modality: PSMA PET/CT | tracer: 18F | view: axial | PET matrix: 200×200
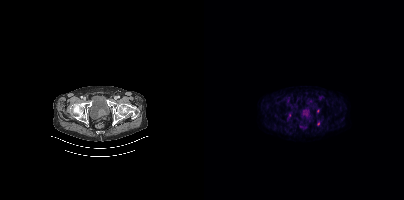
Coordinates are pixels of the whole 404×200 image, on the PET (right) panel. (showing 2 of 3 foci) Small PSMA-avid foci (2 to 4 PET voxels across) near (center x, center y): (318, 123) / (318, 111).